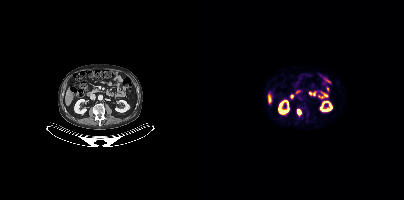
modality: PSMA PET/CT | tracer: 18F | view: axial | PET matrix: 200×200
Coordinates are pixels of the whole 404×200 image, on the PET (right) panel. PSMA-avid tumor lesion bounding box (x1, y1, x2, y2): x1=297 y1=109 x2=301 y2=114.